Left: CT. Right: PSMA PET, same axial level, 68Ga-PSMA tracer. PET matrix 256×256, 2.7 mm in-plane voxel size.
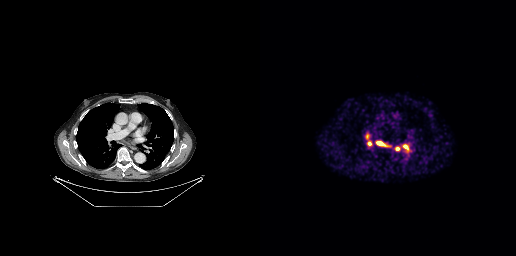
Coordinates are pixels of the whole 516×256 image, on the PET (right) panel. PSMA-avid tumor lesion bounding boxes (x0, y0)-(x1, y1): (377, 142)-(388, 146) | (367, 141)-(371, 145) | (403, 145)-(407, 149). Small PSMA-avid foci (2 to 4 PET voxels across) near (center x, center y): (397, 148) | (367, 136).